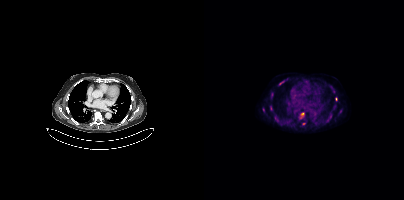
Coordinates are pixels of the whole 404×200 image, on the PET (right) panel. (showing 6 of 7 foci) PSMA-avid tumor lesion bounding box (x0,y0,x1,y1): [300,112,304,118]. Small PSMA-avid foci (2 to 4 PET voxels across) near (center x, center y): (272, 94); (275, 117); (336, 98); (303, 123); (263, 109).